Left: CT. Right: PSMA PET, same axial level, 18F tracer. Slice 308 of 401. PET matrix 200×200, 4.1 mm in-plane voxel size. Privacy masking over the head, with the pixels inside a rectangle set to black.
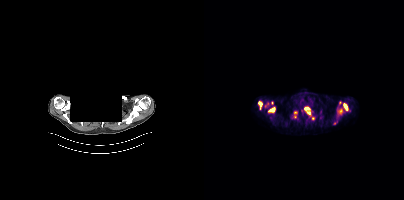
Coordinates are pixels of the whole 404×200 image, on the PET (right) panel. (showing 9 of 13 foci) PSMA-avid tumor lesion bounding boxes (x1, y1, x2, y2): x1=304 y1=107 x2=311 y2=116 / x1=337 y1=109 x2=342 y2=114 / x1=268 y1=107 x2=275 y2=112 / x1=258 y1=101 x2=262 y2=109 / x1=343 y1=103 x2=347 y2=110. Small PSMA-avid foci (2 to 4 PET voxels across) near (center x, center y): (295, 112) / (313, 118) / (334, 123) / (272, 103).